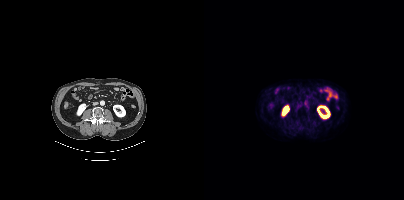
Findings: No PSMA-avid tumor lesions on this slice.
- Paired axial CT (left) and PSMA PET (right), 18F tracer
- acquired on Siemens Biograph mCT Flow 20
- slice position z = -1259 mm
- PET matrix 200×200, 4.1 mm in-plane voxel size